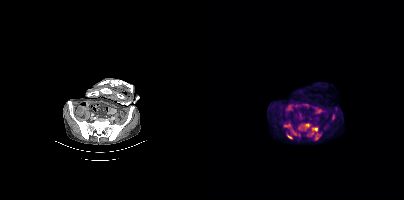
- Two-panel axial: CT | PSMA PET, [18F]PSMA-1007 tracer
Findings: Coordinates are pixels of the whole 404×200 image, on the PET (right) panel. PSMA-avid tumor lesion bounding boxes (x0, y0)-(x1, y1): (307, 127)-(320, 140) / (298, 123)-(310, 130) / (290, 128)-(296, 135) / (287, 135)-(292, 139) / (332, 114)-(334, 119) / (285, 124)-(289, 126). Small PSMA-avid focus (2 to 4 PET voxels across) near (center x, center y): (299, 135).